- Two-panel axial: CT | PSMA PET, 18F-PSMA tracer
- slice position z = -1197 mm
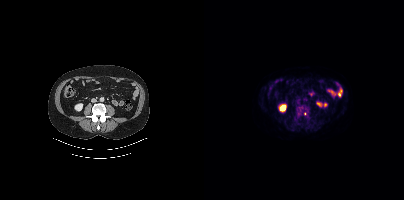
Findings: Coordinates are pixels of the whole 404×200 image, on the PET (right) panel. PSMA-avid tumor lesion bounding box (x0, y0)-(x1, y1): (296, 105)-(309, 118).